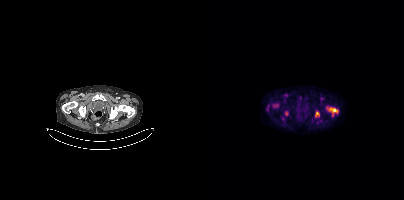
Coordinates are pixels of the whole 404×200 image, on the PET (right) panel. PSMA-avid tumor lesion bounding boxes (x1, y1, x2, y2): x1=329 y1=108 x2=337 y2=113 / x1=315 y1=112 x2=319 y2=116 / x1=285 y1=111 x2=287 y2=115.